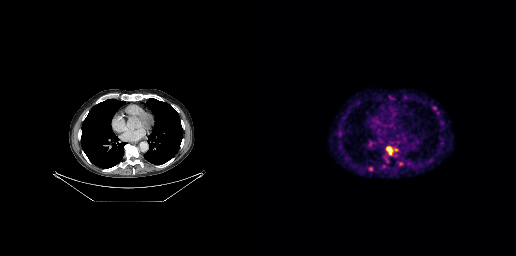
Two-panel axial: CT | PSMA PET, [68Ga]Ga-PSMA-11 tracer. Acquired on GE Discovery 690. PET matrix 256×256, 2.7 mm in-plane voxel size. Coordinates are pixels of the whole 516×256 image, on the PET (right) panel. (showing 5 of 7 foci) PSMA-avid tumor lesion bounding boxes (x1, y1, x2, y2): x1=369 y1=167 x2=373 y2=171 / x1=398 y1=162 x2=402 y2=165. Small PSMA-avid foci (2 to 4 PET voxels across) near (center x, center y): (390, 152) / (435, 107) / (388, 148).